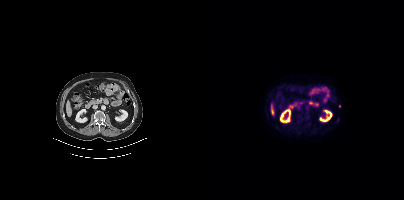
Only PSMA-avid lesion pieces thinner than 2 PET voxels on this slice (not listed).